- Two-panel axial: CT | PSMA PET, 68Ga-PSMA tracer
- slice position z = -172 mm
- PET matrix 168×168, 4.1 mm in-plane voxel size
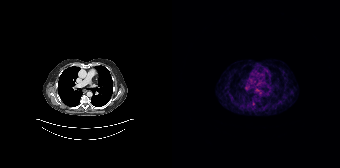
Findings: Coordinates are pixels of the whole 340×168 image, on the PET (right) panel. Small PSMA-avid focus (2 to 4 PET voxels across) near (center x, center y): (253, 103).